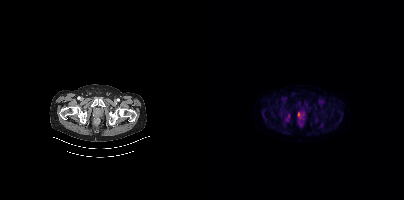
- Left: CT. Right: PSMA PET, same axial level, [18F]PSMA-1007 tracer
- acquired on Siemens Biograph mCT Flow 20
- slice 68 of 409
- PET matrix 200×200, 4.1 mm in-plane voxel size
Findings: Coordinates are pixels of the whole 404×200 image, on the PET (right) panel. PSMA-avid tumor lesion bounding box (x0,y0,x1,y1): [298,112,300,117].